A rectangle over the head was blacked out to remove identifiable facial features. Left: CT. Right: PSMA PET, same axial level, [18F]PSMA-1007 tracer. Slice 423 of 454.
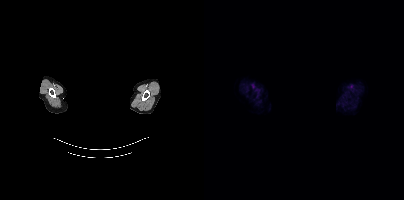
Negative for PSMA-avid disease on this slice.